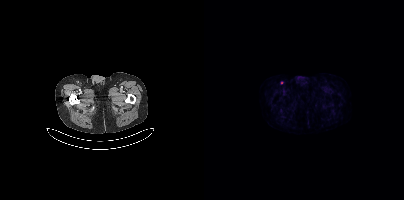
Coordinates are pixels of the whole 404×200 image, on the PET (right) panel. Small PSMA-avid focus (2 to 4 PET voxels across) near (center x, center y): (281, 82). Paired axial CT (left) and PSMA PET (right), 18F-PSMA tracer. PET matrix 200×200, 4.1 mm in-plane voxel size.